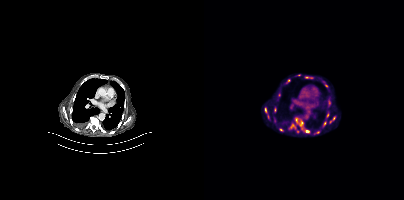
Coordinates are pixels of the whole 404×200 image, on the PET (right) panel. PSMA-avid tumor lesion bounding boxes (partial; 2 more foci not listed):
| # | x0 | y0 | x1 | y1 |
|---|---|---|---|---|
| 1 | 295 | 118 | 309 | 132 |
| 2 | 264 | 107 | 269 | 119 |
| 3 | 290 | 123 | 296 | 129 |
| 4 | 274 | 107 | 276 | 112 |
| 5 | 327 | 113 | 328 | 117 |
Small PSMA-avid foci (2 to 4 PET voxels across) near (center x, center y): (334, 118); (325, 123); (329, 98); (274, 120); (330, 121); (297, 130).
Paired axial CT (left) and PSMA PET (right), 18F tracer. Acquired on Siemens Biograph mCT Flow 20. Slice 238 of 367.